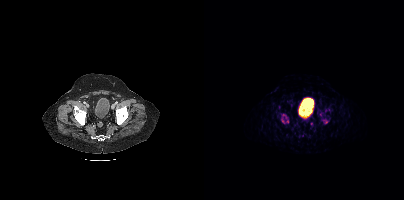
Findings: Coordinates are pixels of the whole 404×200 image, on the PET (right) panel. (showing 4 of 6 foci) PSMA-avid tumor lesion bounding box (x1, y1, x2, y2): x1=322 y1=119 x2=328 y2=123. Small PSMA-avid foci (2 to 4 PET voxels across) near (center x, center y): (320, 114) | (325, 110) | (305, 117).
Technique: Paired axial CT (left) and PSMA PET (right), 68Ga-PSMA tracer. slice 95 of 444. PET matrix 200×200, 4.1 mm in-plane voxel size.